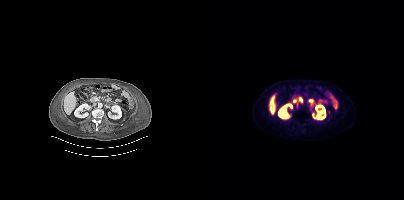
Findings: This slice has no annotated PSMA-avid lesion.
Technique: Two-panel axial: CT | PSMA PET, [18F]PSMA-1007 tracer.